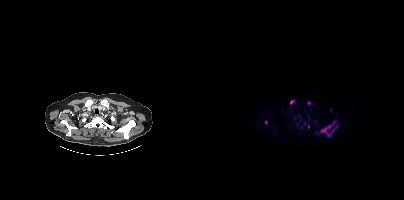
Technique: Two-panel axial: CT | PSMA PET, [18F]PSMA-1007 tracer. PET matrix 200×200, 4.1 mm in-plane voxel size.
Findings: Coordinates are pixels of the whole 404×200 image, on the PET (right) panel. (showing 5 of 6 foci) PSMA-avid tumor lesion bounding boxes (x0,y0,x1,y1): [320,121,338,136], [290,100,294,104]. Small PSMA-avid foci (2 to 4 PET voxels across) near (center x, center y): (309, 103), (266, 122), (308, 126).